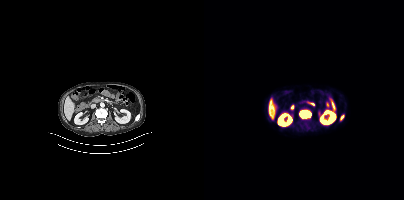
{"modality":"PSMA PET/CT","view":"axial","tracer":"[18F]PSMA-1007","image_size":[404,200],"boxes_on":"pet_panel","coord_format":"x0,y0,x1,y1","lesion_bboxes":[[299,110,311,118],[340,115,344,119]]}